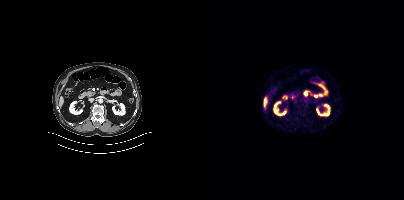
Negative for PSMA-avid disease on this slice.